Technique: Left: CT. Right: PSMA PET, same axial level, [18F]PSMA-1007 tracer. PET matrix 200×200, 4.1 mm in-plane voxel size.
Note: Head region blanked for anonymization (face removed).
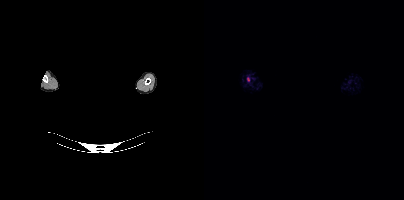
Findings: No tumor lesions annotated on this slice.